Two-panel axial: CT | PSMA PET, 68Ga-PSMA tracer. Slice 18 of 195.
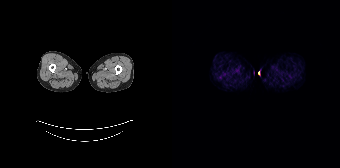
Negative for PSMA-avid disease on this slice.